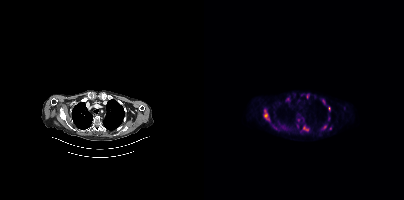
Coordinates are pixels of the whole 404×200 image, on the PET (right) panel. PSMA-avid tumor lesion bounding boxes (x0, y0)-(x1, y1): (263, 110)-(270, 121); (301, 125)-(309, 131); (321, 125)-(326, 129); (322, 99)-(325, 103); (306, 94)-(309, 98). Small PSMA-avid foci (2 to 4 PET voxels across) near (center x, center y): (287, 100); (329, 108); (329, 118); (298, 120); (330, 128).